Two-panel axial: CT | PSMA PET, 18F tracer. PET matrix 200×200, 4.1 mm in-plane voxel size.
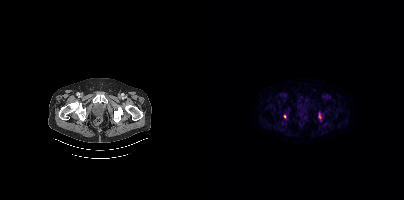
Coordinates are pixels of the whole 404×200 image, on the PET (right) panel. PSMA-avid tumor lesion bounding box (x0,y0,x1,y1): [319,113,321,118]. Small PSMA-avid focus (2 to 4 PET voxels across) near (center x, center y): (284, 116).